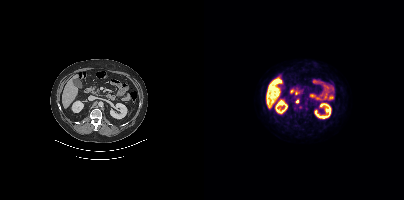
Coordinates are pixels of the whole 404×200 image, on the PET (right) panel. Small PSMA-avid foci (2 to 4 PET voxels across) near (center x, center y): (300, 107); (297, 101); (306, 108).